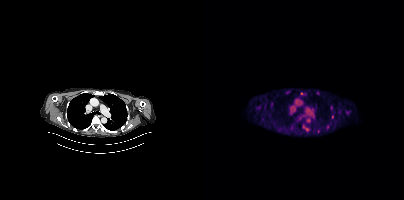
Coordinates are pixels of the whole 404×200 image, on the PET (right) panel. (showing 4 of 6 foci) Small PSMA-avid foci (2 to 4 PET voxels across) near (center x, center y): (307, 129) / (332, 116) / (301, 93) / (303, 126). Two-panel axial: CT | PSMA PET, [18F]PSMA-1007 tracer. Acquired on Siemens Biograph mCT Flow 20.